Paired axial CT (left) and PSMA PET (right), 18F tracer.
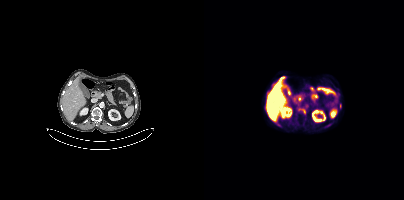
Coordinates are pixels of the whole 404×200 image, on the PET (right) panel. PSMA-avid tumor lesion bounding boxes:
| # | x0 | y0 | x1 | y1 |
|---|---|---|---|---|
| 1 | 298 | 108 | 305 | 113 |
Small PSMA-avid focus (2 to 4 PET voxels across) near (center x, center y): (340, 105).